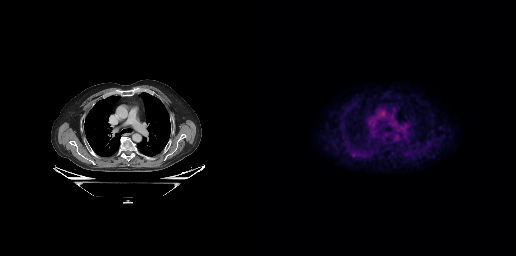
- Two-panel axial: CT | PSMA PET, [18F]PSMA-1007 tracer
- acquired on GE Discovery 690
- PET matrix 256×256, 2.7 mm in-plane voxel size
Findings: Only PSMA-avid lesion pieces thinner than 2 PET voxels on this slice (not listed).